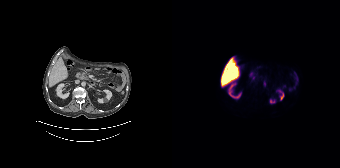
No PSMA-avid tumor lesions on this slice.